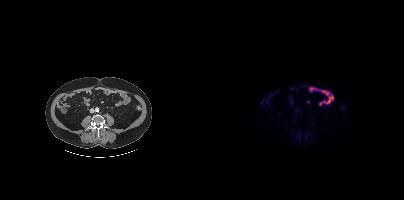
Negative for PSMA-avid disease on this slice.